modality: PSMA PET/CT | tracer: 18F-PSMA | view: axial
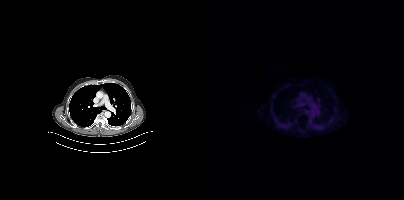
No PSMA-avid tumor lesions on this slice.